Paired axial CT (left) and PSMA PET (right), 18F-PSMA tracer. Acquired on Siemens Biograph mCT Flow 20. Slice 375 of 405. The head region is masked for de-identification.
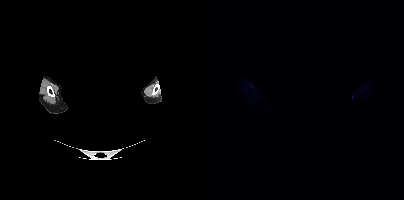
No tumor lesions annotated on this slice.